Technique: Paired axial CT (left) and PSMA PET (right), [18F]PSMA-1007 tracer. acquired on Siemens Biograph mCT Flow 20.
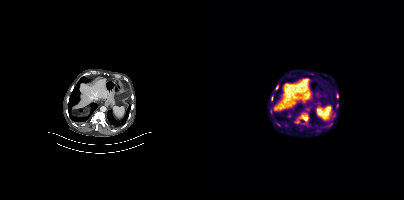
Findings: Coordinates are pixels of the whole 404×200 image, on the PET (right) panel. PSMA-avid tumor lesion bounding box (x1, y1, x2, y2): x1=299 y1=115 x2=306 y2=121. Small PSMA-avid foci (2 to 4 PET voxels across) near (center x, center y): (297, 121) / (331, 124).